- Left: CT. Right: PSMA PET, same axial level, [68Ga]Ga-PSMA-11 tracer
- slice position z = -984 mm
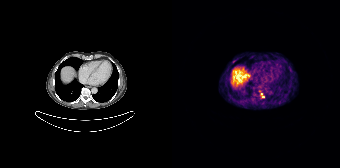
Findings: Coordinates are pixels of the whole 340×168 image, on the PET (right) panel. (showing 1 of 2 foci) Small PSMA-avid focus (2 to 4 PET voxels across) near (center x, center y): (233, 61).